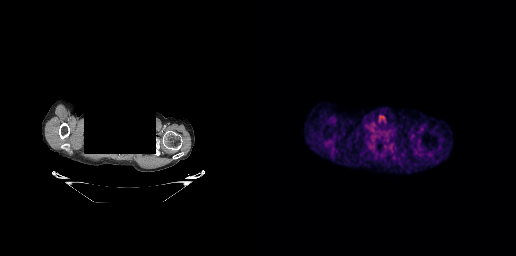
{"image_size":[516,256],"boxes_on":"pet_panel","coord_format":"x0,y0,x1,y1","psma_avid_lesions":false,"modality":"PSMA PET/CT","view":"axial","tracer":"18F","redaction":"head region blanked (face removed)"}